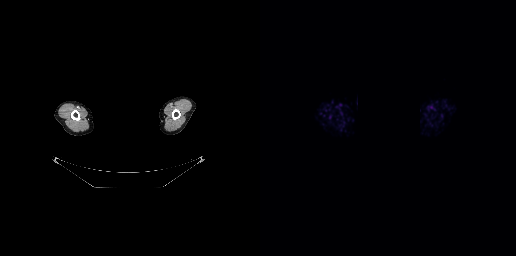
Negative for PSMA-avid disease on this slice. Privacy masking over the head, with the pixels inside a rectangle set to black. Paired axial CT (left) and PSMA PET (right), 18F-PSMA tracer. Acquired on GE Discovery 690. PET matrix 256×256, 2.7 mm in-plane voxel size.